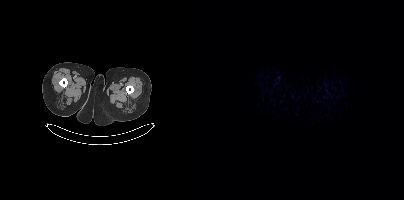
{"modality":"PSMA PET/CT","view":"axial","tracer":"[18F]PSMA-1007","image_size":[404,200],"boxes_on":"pet_panel","coord_format":"x0,y0,x1,y1","psma_avid_lesions":false}